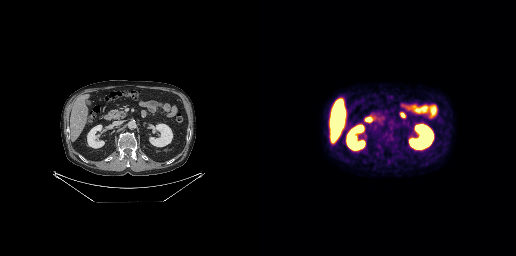
Findings: Negative for PSMA-avid disease on this slice.
Technique: Left: CT. Right: PSMA PET, same axial level, 18F-PSMA tracer. slice 132 of 263.